Technique: Paired axial CT (left) and PSMA PET (right), 68Ga-PSMA tracer. acquired on Siemens Biograph 64-4R TruePoint. slice 39 of 195.
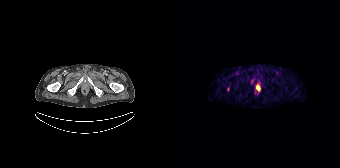
Findings: Coordinates are pixels of the whole 340×168 image, on the PET (right) panel. PSMA-avid tumor lesion bounding box (x1, y1, x2, y2): x1=256 y1=84 x2=260 y2=91. Small PSMA-avid foci (2 to 4 PET voxels across) near (center x, center y): (228, 89); (252, 80).